- Paired axial CT (left) and PSMA PET (right), 18F-PSMA tracer
- slice position z = -118 mm
- PET matrix 200×200, 4.1 mm in-plane voxel size
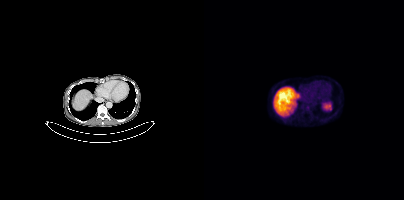
Findings: Coordinates are pixels of the whole 404×200 image, on the PET (right) panel. Small PSMA-avid focus (2 to 4 PET voxels across) near (center x, center y): (307, 107).